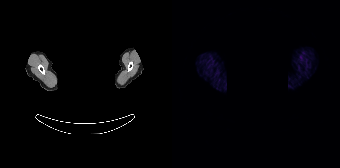
{"modality":"PSMA PET/CT","view":"axial","tracer":"[68Ga]Ga-PSMA-11","image_size":[340,168],"boxes_on":"pet_panel","coord_format":"x0,y0,x1,y1","psma_avid_lesions":false,"de-identification":"rectangular block over head set to black"}